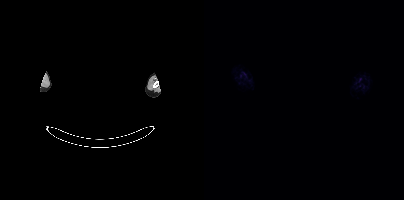
Negative for PSMA-avid disease on this slice. Privacy masking over the head, with the pixels inside a rectangle set to black. Paired axial CT (left) and PSMA PET (right), 18F-PSMA tracer. Acquired on Siemens Biograph mCT Flow 20. PET matrix 200×200, 4.1 mm in-plane voxel size.